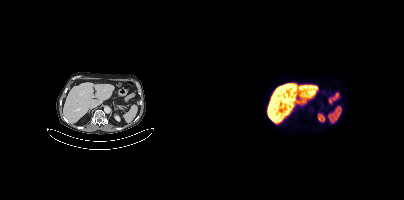
{"modality":"PSMA PET/CT","view":"axial","tracer":"18F-PSMA","image_size":[404,200],"boxes_on":"pet_panel","coord_format":"x0,y0,x1,y1","psma_avid_lesions":false}